modality: PSMA PET/CT | tracer: 18F-PSMA | view: axial
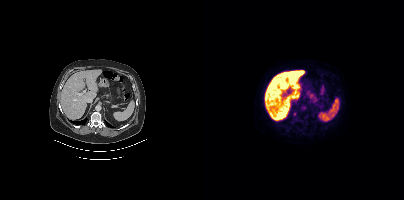
Only PSMA-avid lesion pieces thinner than 2 PET voxels on this slice (not listed).